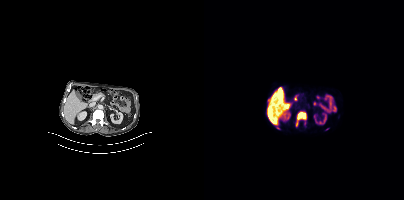
Findings: Coordinates are pixels of the whole 404×200 image, on the PET (right) panel. PSMA-avid tumor lesion bounding boxes (x1, y1, x2, y2): x1=296 y1=112 x2=306 y2=126 | x1=276 y1=125 x2=279 y2=129. Small PSMA-avid focus (2 to 4 PET voxels across) near (center x, center y): (327, 128).
Technique: Two-panel axial: CT | PSMA PET, 18F-PSMA tracer. acquired on Siemens Biograph mCT Flow 20. slice 191 of 387.